Left: CT. Right: PSMA PET, same axial level, 18F-PSMA tracer. PET matrix 200×200, 4.1 mm in-plane voxel size.
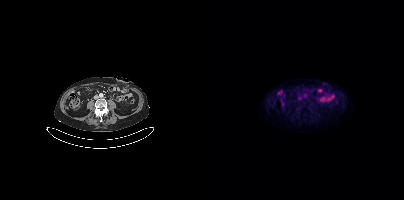
Negative for PSMA-avid disease on this slice.